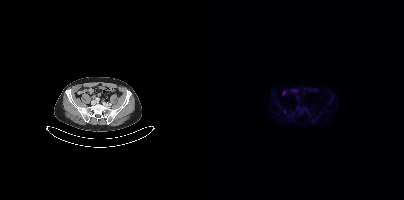
Coordinates are pixels of the whole 404×200 image, on the PET (right) panel. Small PSMA-avid focus (2 to 4 PET voxels across) near (center x, center y): (284, 111). Two-panel axial: CT | PSMA PET, [18F]PSMA-1007 tracer.